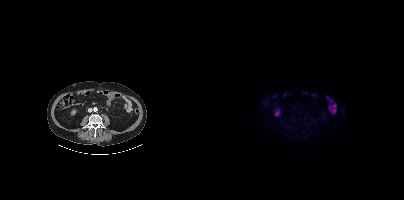
{"modality":"PSMA PET/CT","view":"axial","tracer":"[18F]PSMA-1007","image_size":[404,200],"boxes_on":"pet_panel","coord_format":"x0,y0,x1,y1","psma_avid_lesions":false}